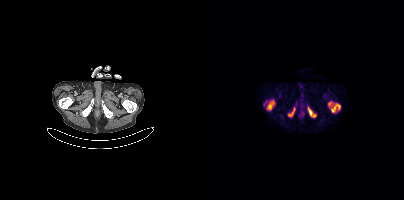
Coordinates are pixels of the whole 404×200 image, on the PET (right) panel. PSMA-avid tumor lesion bounding boxes:
| # | x0 | y0 | x1 | y1 |
|---|---|---|---|---|
| 1 | 328 | 101 | 340 | 112 |
| 2 | 267 | 100 | 274 | 109 |
| 3 | 308 | 107 | 316 | 117 |
| 4 | 288 | 108 | 295 | 116 |
Two-panel axial: CT | PSMA PET, [18F]PSMA-1007 tracer. Slice 54 of 401.